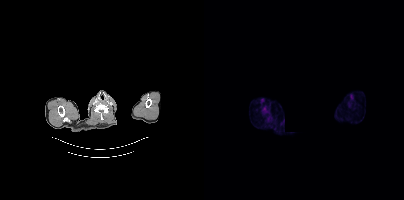
de-identification: black rectangle is a privacy mask | modality: PSMA PET/CT | tracer: [18F]PSMA-1007 | view: axial | PET matrix: 200×200
Coordinates are pixels of the whole 404×200 image, on the PET (right) panel. PSMA-avid tumor lesion bounding box (x0, y0)-(x1, y1): (263, 107)-(266, 111).